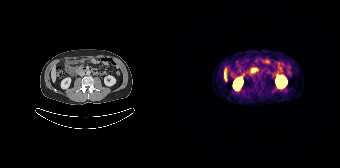
No PSMA-avid tumor lesions on this slice.